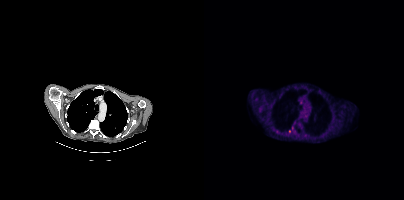
Left: CT. Right: PSMA PET, same axial level, 18F tracer. PET matrix 200×200, 4.1 mm in-plane voxel size. Coordinates are pixels of the whole 404×200 image, on the PET (right) panel. Small PSMA-avid foci (2 to 4 PET voxels across) near (center x, center y): (289, 131) | (292, 128).